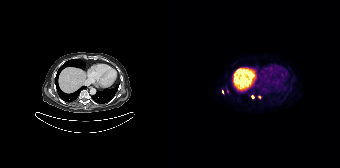
Coordinates are pixels of the whole 340×168 image, on the PET (right) panel. PSMA-avid tumor lesion bounding box (x1, y1, x2, y2): x1=222 y1=90 x2=224 y2=94. Small PSMA-avid foci (2 to 4 PET voxels across) near (center x, center y): (252, 96); (227, 91). Paired axial CT (left) and PSMA PET (right), [18F]PSMA-1007 tracer. Slice 104 of 165.